Two-panel axial: CT | PSMA PET, 18F-PSMA tracer. PET matrix 200×200, 4.1 mm in-plane voxel size.
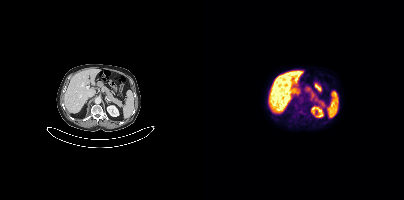
Negative for PSMA-avid disease on this slice.